modality: PSMA PET/CT | tracer: 18F | view: axial
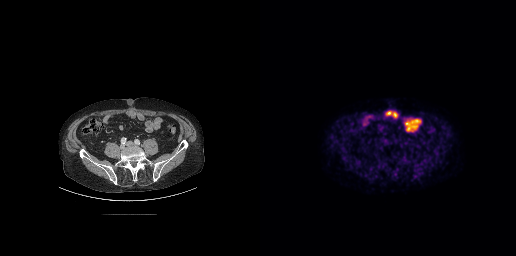
Negative for PSMA-avid disease on this slice.